- Left: CT. Right: PSMA PET, same axial level, 68Ga-PSMA tracer
- slice position z = -914 mm
- PET matrix 168×168, 4.1 mm in-plane voxel size
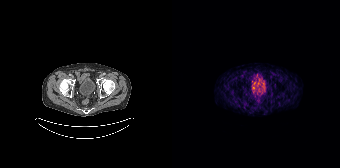
Findings: This slice has no annotated PSMA-avid lesion.